Left: CT. Right: PSMA PET, same axial level, [18F]PSMA-1007 tracer. Acquired on Siemens Biograph mCT Flow 20. PET matrix 200×200, 4.1 mm in-plane voxel size.
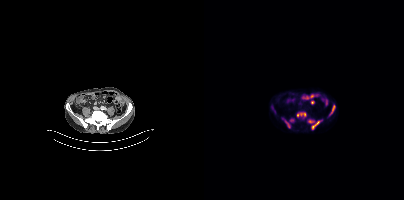
Coordinates are pixels of the whole 404×200 image, on the PET (right) panel. PSMA-avid tumor lesion bounding boxes (partial; 1 more focus not listed):
| # | x0 | y0 | x1 | y1 |
|---|---|---|---|---|
| 1 | 308 | 119 | 322 | 129 |
| 2 | 297 | 112 | 306 | 116 |
| 3 | 329 | 105 | 335 | 116 |
| 4 | 285 | 121 | 290 | 127 |
Small PSMA-avid foci (2 to 4 PET voxels across) near (center x, center y): (283, 118); (292, 120).